Technique: Left: CT. Right: PSMA PET, same axial level, 18F tracer. slice position z = -820 mm.
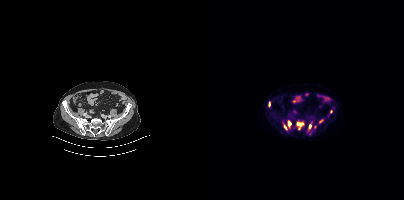
Findings: Coordinates are pixels of the whole 404×200 image, on the PET (right) panel. (showing 7 of 8 foci) PSMA-avid tumor lesion bounding boxes (x1, y1, x2, y2): x1=297 y1=122 x2=303 y2=129; x1=288 y1=120 x2=291 y2=126; x1=319 y1=119 x2=323 y2=123; x1=309 y1=124 x2=311 y2=129; x1=268 y1=102 x2=270 y2=106; x1=284 y1=125 x2=286 y2=129. Small PSMA-avid focus (2 to 4 PET voxels across) near (center x, center y): (331, 111).